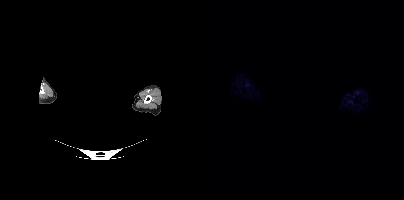
Negative for PSMA-avid disease on this slice. Any black rectangle over the head is a privacy mask, not anatomy. Two-panel axial: CT | PSMA PET, 18F tracer. Acquired on Siemens Biograph mCT Flow 20. PET matrix 200×200, 4.1 mm in-plane voxel size.